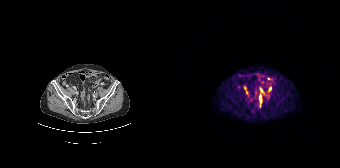
{"image_size":[340,168],"boxes_on":"pet_panel","coord_format":"x0,y0,x1,y1","partial":true,"lesion_bboxes":[[244,86,248,94],[260,95,261,101]],"small_foci_centers":[[270,88],[268,78],[260,105]],"modality":"PSMA PET/CT","view":"axial","tracer":"[68Ga]Ga-PSMA-11"}